- Left: CT. Right: PSMA PET, same axial level, 18F tracer
- acquired on GE Discovery 690
- slice 63 of 263
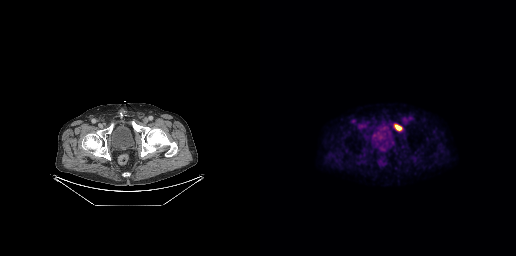
Findings: Coordinates are pixels of the whole 516×256 image, on the PET (right) panel. PSMA-avid tumor lesion bounding box (x1, y1, x2, y2): x1=394 y1=124 x2=402 y2=130.